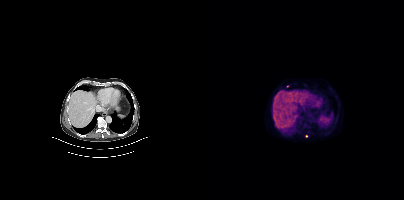
{"image_size":[404,200],"boxes_on":"pet_panel","coord_format":"x0,y0,x1,y1","partial":true,"lesion_bboxes":[],"small_foci_centers":[[306,136]],"modality":"PSMA PET/CT","view":"axial","tracer":"18F-PSMA"}